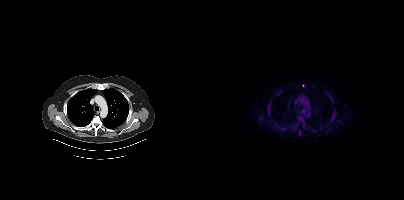
Findings: Coordinates are pixels of the whole 404×200 image, on the PET (right) panel. (showing 13 of 14 foci) PSMA-avid tumor lesion bounding boxes (x0, y0)-(x1, y1): (272, 121)-(279, 128) | (332, 109)-(336, 119) | (297, 129)-(302, 135) | (298, 117)-(303, 122) | (267, 110)-(271, 116) | (267, 100)-(270, 107) | (259, 116)-(263, 120) | (282, 127)-(285, 131) | (328, 95)-(331, 99). Small PSMA-avid foci (2 to 4 PET voxels across) near (center x, center y): (313, 130) | (303, 125) | (276, 96) | (271, 121).
Technique: Left: CT. Right: PSMA PET, same axial level, [18F]PSMA-1007 tracer. PET matrix 200×200, 4.1 mm in-plane voxel size.